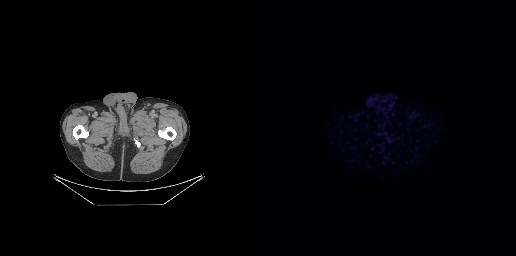
- Two-panel axial: CT | PSMA PET, [18F]PSMA-1007 tracer
Findings: Negative for PSMA-avid disease on this slice.